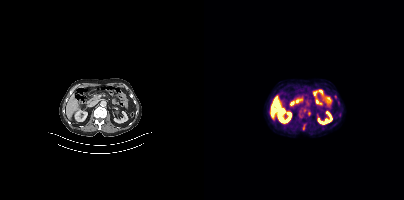
Findings: Only PSMA-avid lesion pieces thinner than 2 PET voxels on this slice (not listed).
Technique: Left: CT. Right: PSMA PET, same axial level, [18F]PSMA-1007 tracer. PET matrix 200×200, 4.1 mm in-plane voxel size.